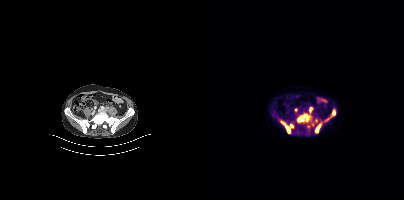
Technique: Two-panel axial: CT | PSMA PET, 18F-PSMA tracer. acquired on Siemens Biograph mCT Flow 20. slice position z = -852 mm.
Findings: Coordinates are pixels of the whole 404×200 image, on the PET (right) panel. PSMA-avid tumor lesion bounding boxes (x0, y0)-(x1, y1): (297, 114)-(309, 122) | (281, 121)-(293, 133) | (315, 124)-(321, 132) | (332, 110)-(335, 115) | (310, 107)-(312, 111). Small PSMA-avid focus (2 to 4 PET voxels across) near (center x, center y): (295, 109).